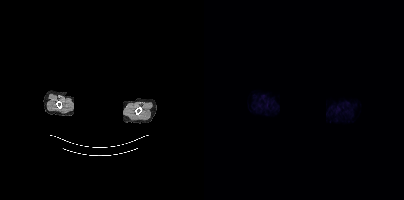
No tumor lesions annotated on this slice. A rectangular block over the head has been blanked out for de-identification. Paired axial CT (left) and PSMA PET (right), 18F-PSMA tracer. Acquired on Siemens Biograph mCT Flow 20. PET matrix 200×200, 4.1 mm in-plane voxel size.